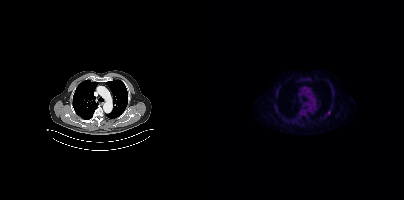
Coordinates are pixels of the whole 404×200 image, on the PET (right) panel. Small PSMA-avid focus (2 to 4 PET voxels across) near (center x, center y): (328, 112). Left: CT. Right: PSMA PET, same axial level, 18F-PSMA tracer. Slice position z = -974 mm. PET matrix 200×200, 4.1 mm in-plane voxel size.